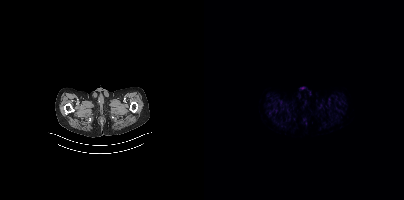
No tumor lesions annotated on this slice.
modality: PSMA PET/CT | tracer: 18F | view: axial